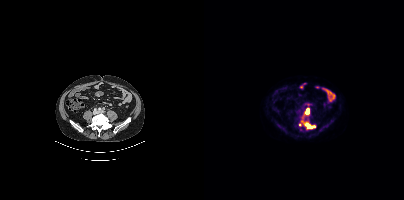
{"modality":"PSMA PET/CT","view":"axial","tracer":"18F-PSMA","image_size":[404,200],"boxes_on":"pet_panel","coord_format":"x0,y0,x1,y1","lesion_bboxes":[[301,120,315,129],[304,108,309,115]],"small_foci_centers":[[300,124]]}